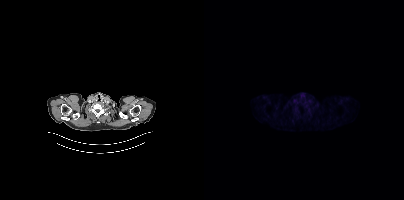
Left: CT. Right: PSMA PET, same axial level, 18F-PSMA tracer. Slice position z = -1014 mm. PET matrix 200×200, 4.1 mm in-plane voxel size. This slice has no annotated PSMA-avid lesion.